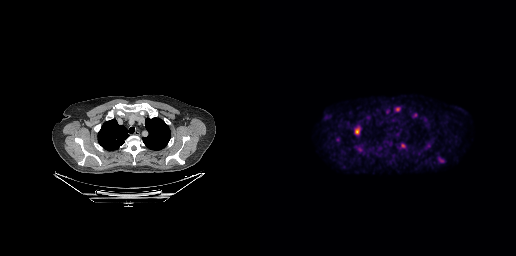
Technique: Two-panel axial: CT | PSMA PET, 18F-PSMA tracer. slice position z = -191 mm.
Findings: Coordinates are pixels of the whole 516×256 image, on the PET (right) panel. (showing 3 of 5 foci) PSMA-avid tumor lesion bounding boxes (x0, y0)-(x1, y1): (355, 128)-(359, 134); (401, 144)-(405, 147). Small PSMA-avid focus (2 to 4 PET voxels across) near (center x, center y): (359, 149).